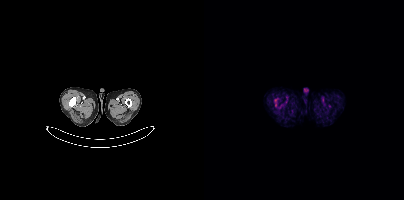
Two-panel axial: CT | PSMA PET, 18F tracer. Slice position z = -1744 mm. Coordinates are pixels of the whole 404×200 image, on the PET (right) panel. Small PSMA-avid focus (2 to 4 PET voxels across) near (center x, center y): (275, 104).